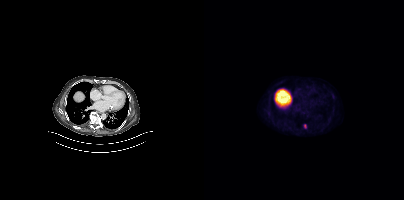
Coordinates are pixels of the whole 404×200 image, on the PET (right) panel. PSMA-avid tumor lesion bounding box (x0,y0,x1,y1): [304,124,306,128].